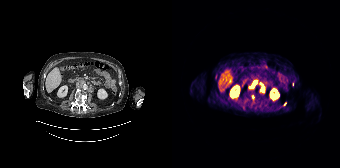
Left: CT. Right: PSMA PET, same axial level, [68Ga]Ga-PSMA-11 tracer. PET matrix 168×168, 4.1 mm in-plane voxel size. Coordinates are pixels of the whole 340×168 image, on the PET (right) panel. (showing 3 of 5 foci) PSMA-avid tumor lesion bounding boxes (x0, y0)-(x1, y1): (251, 81)-(256, 87) | (261, 85)-(264, 91). Small PSMA-avid focus (2 to 4 PET voxels across) near (center x, center y): (284, 104).